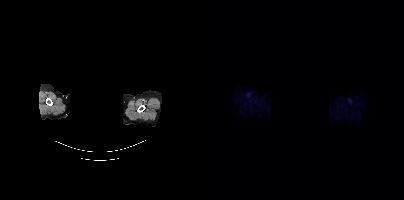
Findings: This slice has no annotated PSMA-avid lesion.
Technique: Paired axial CT (left) and PSMA PET (right), 18F-PSMA tracer. slice position z = -851 mm.
Note: Privacy masking over the head, with the pixels inside a rectangle set to black.